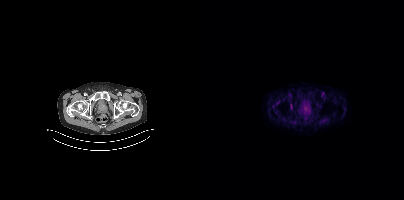
- Left: CT. Right: PSMA PET, same axial level, [18F]PSMA-1007 tracer
- acquired on Siemens Biograph mCT Flow 20
- slice 66 of 423
Findings: Coordinates are pixels of the whole 404×200 image, on the PET (right) panel. PSMA-avid tumor lesion bounding box (x0, y0)-(x1, y1): (290, 103)-(292, 108).